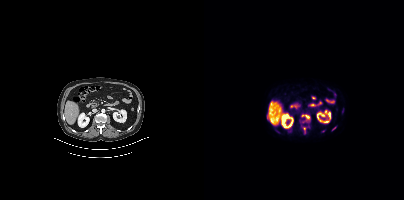
Technique: Left: CT. Right: PSMA PET, same axial level, [18F]PSMA-1007 tracer. acquired on Siemens Biograph mCT Flow 20. slice 157 of 367.
Findings: Coordinates are pixels of the whole 404×200 image, on the PET (right) panel. (showing 2 of 4 foci) Small PSMA-avid foci (2 to 4 PET voxels across) near (center x, center y): (304, 131); (307, 116).